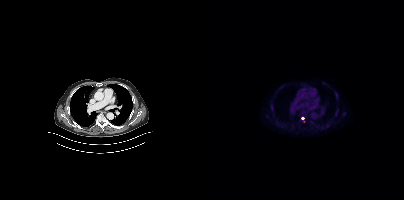
{"modality":"PSMA PET/CT","view":"axial","tracer":"18F-PSMA","image_size":[404,200],"boxes_on":"pet_panel","coord_format":"x0,y0,x1,y1","partial":true,"lesion_bboxes":[]}